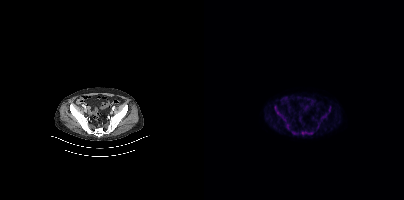
- Left: CT. Right: PSMA PET, same axial level, 18F-PSMA tracer
- slice 113 of 427
Findings: Coordinates are pixels of the whole 404×200 image, on the PET (right) panel. PSMA-avid tumor lesion bounding boxes (x0,y0,x1,y1): [275,108,286,121]; [301,131,313,134]; [321,113,327,120]; [292,131,298,134]; [286,124,288,128]; [317,123,319,128]; [329,108,330,112].